modality: PSMA PET/CT | tracer: [68Ga]Ga-PSMA-11 | view: axial
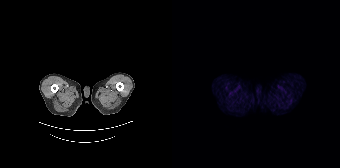
This slice has no annotated PSMA-avid lesion.